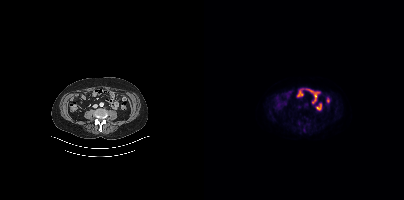
{"modality":"PSMA PET/CT","view":"axial","tracer":"18F-PSMA","image_size":[404,200],"boxes_on":"pet_panel","coord_format":"x0,y0,x1,y1","partial":true,"lesion_bboxes":[],"small_foci_centers":[[304,128]]}